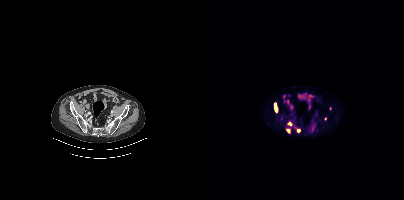
{"modality":"PSMA PET/CT","view":"axial","tracer":"18F","image_size":[404,200],"boxes_on":"pet_panel","coord_format":"x0,y0,x1,y1","partial":true,"lesion_bboxes":[[274,102,277,112]],"small_foci_centers":[[287,130],[290,123],[298,130],[330,108]]}